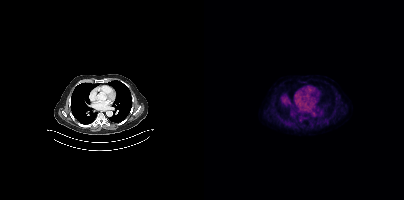
{"image_size":[404,200],"boxes_on":"pet_panel","coord_format":"x0,y0,x1,y1","psma_avid_lesions":false,"modality":"PSMA PET/CT","view":"axial","tracer":"[18F]PSMA-1007"}